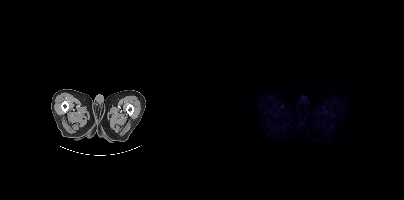
{"image_size":[404,200],"boxes_on":"pet_panel","coord_format":"x0,y0,x1,y1","psma_avid_lesions":false,"modality":"PSMA PET/CT","view":"axial","tracer":"18F"}